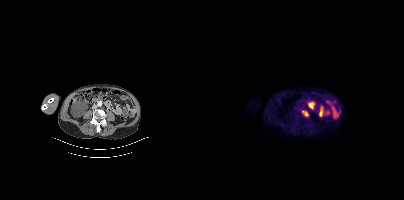
Left: CT. Right: PSMA PET, same axial level, 18F-PSMA tracer. Slice position z = -92 mm. PET matrix 200×200, 4.1 mm in-plane voxel size.
Coordinates are pixels of the whole 404×200 image, on the PET (right) panel. PSMA-avid tumor lesion bounding boxes (partial; 1 more focus not listed):
| # | x0 | y0 | x1 | y1 |
|---|---|---|---|---|
| 1 | 302 | 110 | 308 | 116 |